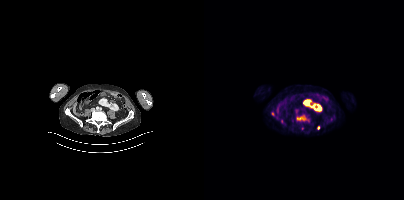
Findings: Coordinates are pixels of the whole 404×200 image, on the PET (right) panel. (showing 3 of 4 foci) PSMA-avid tumor lesion bounding box (x0, y0)-(x1, y1): (297, 116)-(305, 120). Small PSMA-avid foci (2 to 4 PET voxels across) near (center x, center y): (281, 121); (318, 127).
Technique: Two-panel axial: CT | PSMA PET, 18F tracer.